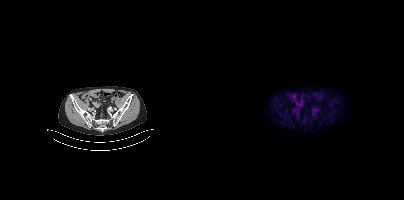
Technique: Two-panel axial: CT | PSMA PET, 18F tracer. slice position z = -873 mm. PET matrix 200×200, 4.1 mm in-plane voxel size.
Findings: This slice has no annotated PSMA-avid lesion.